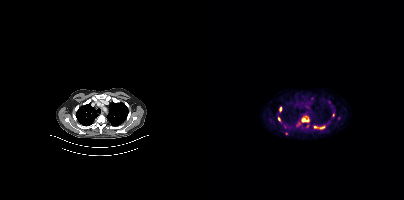
Left: CT. Right: PSMA PET, same axial level, [18F]PSMA-1007 tracer. Acquired on Siemens Biograph mCT Flow 20. PET matrix 200×200, 4.1 mm in-plane voxel size.
Coordinates are pixels of the whole 404×200 image, on the PET (right) panel. PSMA-avid tumor lesion bounding boxes (partial; 2 more foci not listed):
| # | x0 | y0 | x1 | y1 |
|---|---|---|---|---|
| 1 | 301 | 116 | 309 | 122 |
| 2 | 314 | 126 | 324 | 128 |
| 3 | 279 | 107 | 281 | 111 |
| 4 | 278 | 117 | 280 | 121 |
Small PSMA-avid foci (2 to 4 PET voxels across) near (center x, center y): (333, 115); (307, 125).